de-identification: privacy mask over head | modality: PSMA PET/CT | tracer: [18F]PSMA-1007 | view: axial
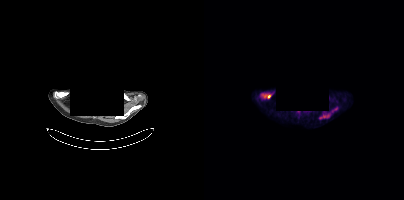
Coordinates are pixels of the whole 404×200 image, on the PET (right) panel. (showing 2 of 3 foci) PSMA-avid tumor lesion bounding boxes (x0,y0,x1,y1): [261,94,271,98] [323,114,328,118].